Left: CT. Right: PSMA PET, same axial level, 18F tracer. Acquired on Siemens Biograph mCT Flow 20.
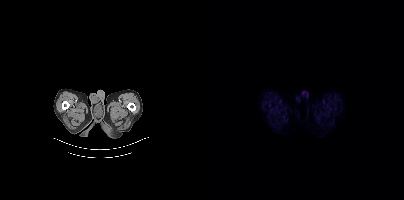
No tumor lesions annotated on this slice.